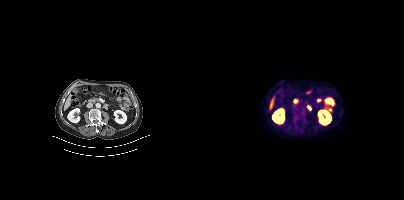
Paired axial CT (left) and PSMA PET (right), 18F-PSMA tracer. PET matrix 200×200, 4.1 mm in-plane voxel size. No PSMA-avid tumor lesions on this slice.